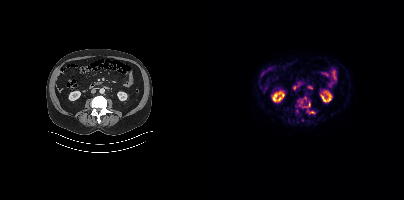
Paired axial CT (left) and PSMA PET (right), [18F]PSMA-1007 tracer.
Coordinates are pixels of the whole 404×200 image, on the PET (right) panel. PSMA-avid tumor lesion bounding boxes:
| # | x0 | y0 | x1 | y1 |
|---|---|---|---|---|
| 1 | 295 | 98 | 306 | 107 |
| 2 | 307 | 109 | 315 | 114 |
| 3 | 302 | 101 | 310 | 107 |
Small PSMA-avid focus (2 to 4 PET voxels across) near (center x, center y): (297, 110).